Technique: Paired axial CT (left) and PSMA PET (right), [68Ga]Ga-PSMA-11 tracer.
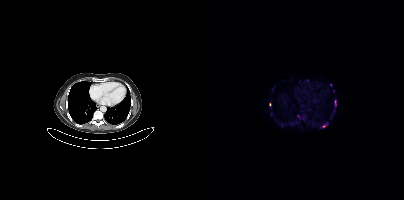
Findings: Coordinates are pixels of the whole 404×200 image, on the PET (right) panel. (showing 2 of 3 foci) PSMA-avid tumor lesion bounding box (x1, y1, x2, y2): x1=335 y1=100 x2=336 y2=105. Small PSMA-avid focus (2 to 4 PET voxels across) near (center x, center y): (324, 126).